deidentification: rectangular block over head set to black | modality: PSMA PET/CT | tracer: 68Ga | view: axial | PET matrix: 256×256
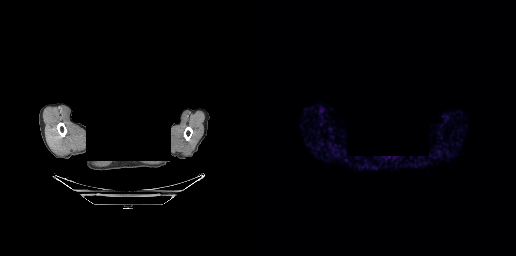
No tumor lesions annotated on this slice.